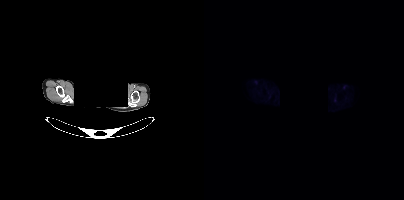
Technique: Paired axial CT (left) and PSMA PET (right), 18F-PSMA tracer. acquired on Siemens Biograph mCT Flow 20. slice 378 of 427. PET matrix 200×200, 4.1 mm in-plane voxel size.
Note: A rectangular block over the head has been blanked out for de-identification.
Findings: No tumor lesions annotated on this slice.